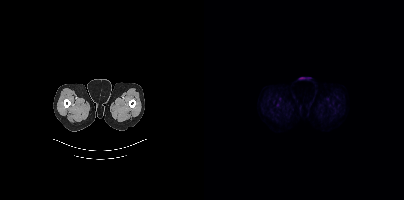
No tumor lesions annotated on this slice.
modality: PSMA PET/CT | tracer: 18F-PSMA | view: axial